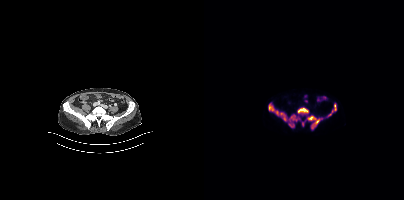
Technique: Two-panel axial: CT | PSMA PET, [18F]PSMA-1007 tracer. acquired on Siemens Biograph mCT Flow 20. slice 117 of 387.
Findings: Coordinates are pixels of the whole 404×200 image, on the PET (right) panel. PSMA-avid tumor lesion bounding boxes (x0, y0)-(x1, y1): (307, 115)-(322, 129) / (268, 104)-(287, 121) / (297, 107)-(308, 114) / (289, 114)-(299, 121) / (328, 104)-(336, 116) / (289, 123)-(294, 127) / (302, 122)-(303, 126).